modality: PSMA PET/CT | tracer: [18F]PSMA-1007 | view: axial | PET matrix: 200×200
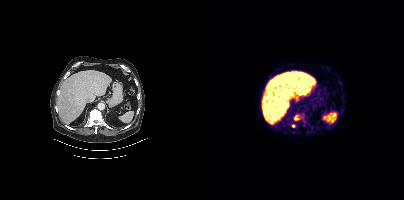
Coordinates are pixels of the whole 404×200 image, on the PET (right) panel. PSMA-avid tumor lesion bounding box (x1, y1, x2, y2): x1=294 y1=115 x2=299 y2=120. Small PSMA-avid focus (2 to 4 PET voxels across) near (center x, center y): (293, 126).